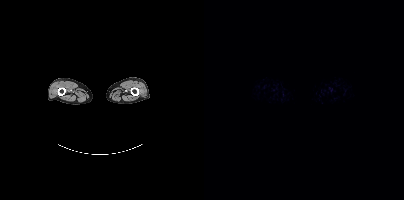
Two-panel axial: CT | PSMA PET, [18F]PSMA-1007 tracer. This slice has no annotated PSMA-avid lesion.